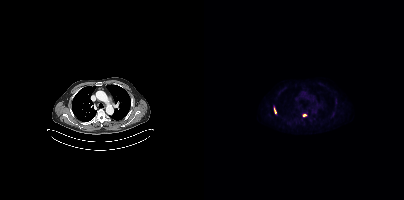
Coordinates are pixels of the whole 404×200 image, on the PET (right) panel. (showing 2 of 3 foci) PSMA-avid tumor lesion bounding box (x1, y1, x2, y2): x1=274 y1=109 x2=276 y2=113. Small PSMA-avid focus (2 to 4 PET voxels across) near (center x, center y): (304, 115).